Paired axial CT (left) and PSMA PET (right), 18F tracer.
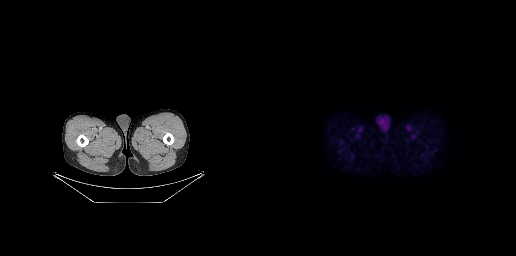
Coordinates are pixels of the whole 516×256 image, on the PET (right) panel. PSMA-avid tumor lesion bounding boxes:
| # | x0 | y0 | x1 | y1 |
|---|---|---|---|---|
| 1 | 340 | 140 | 344 | 144 |